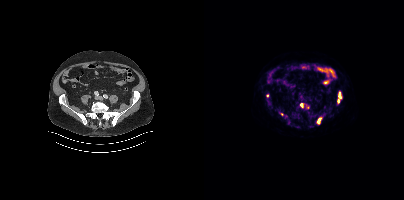
{"image_size":[404,200],"boxes_on":"pet_panel","coord_format":"x0,y0,x1,y1","lesion_bboxes":[[317,118,321,123],[338,92,341,98]],"small_foci_centers":[[338,100],[301,105],[281,114],[267,95]],"modality":"PSMA PET/CT","view":"axial","tracer":"18F"}